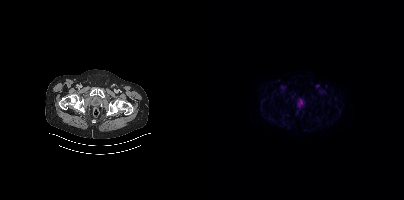
No tumor lesions annotated on this slice.